- Paired axial CT (left) and PSMA PET (right), [18F]PSMA-1007 tracer
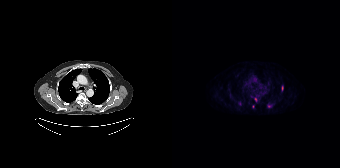
Findings: Coordinates are pixels of the whole 340×168 image, on the PET (right) panel. (showing 3 of 4 foci) PSMA-avid tumor lesion bounding box (x0,y0,x1,y1): [281,86,283,90]. Small PSMA-avid foci (2 to 4 PET voxels across) near (center x, center y): (269, 106) (255, 99).